Paired axial CT (left) and PSMA PET (right), 18F tracer. Acquired on Siemens Biograph mCT Flow 20.
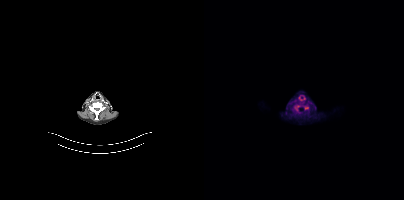
Coordinates are pixels of the whole 404×200 image, on the PET (right) panel. (showing 1 of 2 foci) Small PSMA-avid focus (2 to 4 PET voxels across) near (center x, center y): (306, 107).